Two-panel axial: CT | PSMA PET, [68Ga]Ga-PSMA-11 tracer. Slice position z = -774 mm. PET matrix 256×256, 2.7 mm in-plane voxel size.
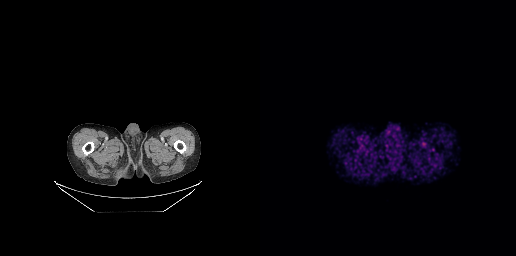
No tumor lesions annotated on this slice.